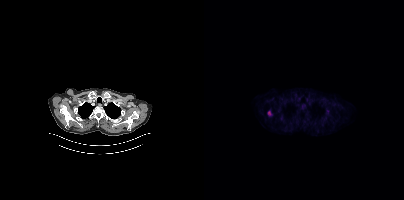
Coordinates are pixels of the whole 404×200 image, on the PET (right) panel. PSMA-avid tumor lesion bounding box (x1, y1, x2, y2): x1=268 y1=111 x2=271 y2=115.